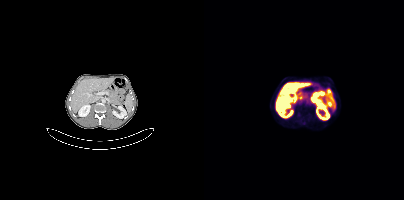
Two-panel axial: CT | PSMA PET, 18F-PSMA tracer. Acquired on Siemens Biograph mCT Flow 20. PET matrix 200×200, 4.1 mm in-plane voxel size. Negative for PSMA-avid disease on this slice.